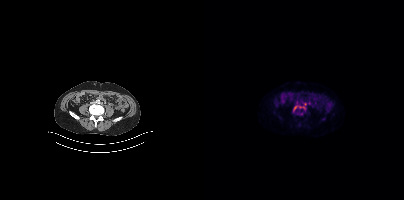
Two-panel axial: CT | PSMA PET, 18F-PSMA tracer. Acquired on Siemens Biograph mCT Flow 20. PET matrix 200×200, 4.1 mm in-plane voxel size.
Coordinates are pixels of the whole 404×200 image, on the PET (right) panel. PSMA-avid tumor lesion bounding boxes:
| # | x0 | y0 | x1 | y1 |
|---|---|---|---|---|
| 1 | 294 | 106 | 297 | 110 |
Small PSMA-avid foci (2 to 4 PET voxels across) near (center x, center y): (300, 106); (305, 103); (303, 107).